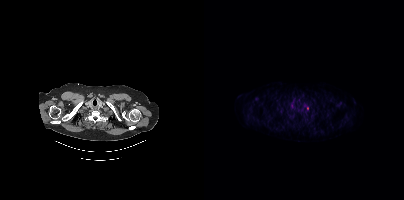
modality: PSMA PET/CT | tracer: [18F]PSMA-1007 | view: axial | PET matrix: 200×200
Coordinates are pixels of the whole 404×200 image, on the PET (right) panel. Small PSMA-avid focus (2 to 4 PET voxels across) near (center x, center y): (307, 108).